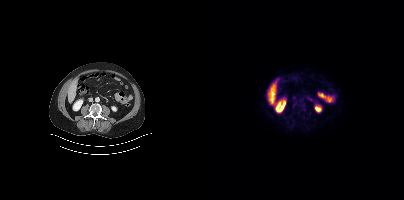
{"image_size":[404,200],"boxes_on":"pet_panel","coord_format":"x0,y0,x1,y1","psma_avid_lesions":false,"modality":"PSMA PET/CT","view":"axial","tracer":"18F-PSMA"}